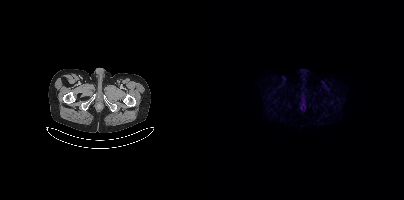
Paired axial CT (left) and PSMA PET (right), 18F tracer. Acquired on Siemens Biograph mCT Flow 20. PET matrix 200×200, 4.1 mm in-plane voxel size. Negative for PSMA-avid disease on this slice.